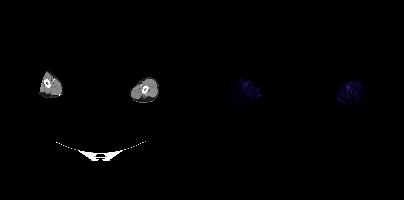
Left: CT. Right: PSMA PET, same axial level, 18F-PSMA tracer. PET matrix 200×200, 4.1 mm in-plane voxel size. The head region is masked for de-identification. No tumor lesions annotated on this slice.